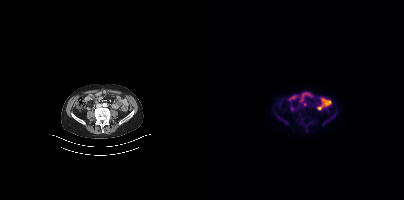
modality: PSMA PET/CT | tracer: [18F]PSMA-1007 | view: axial | PET matrix: 200×200
Coordinates are pixels of the whole 404×200 image, on the PET (right) panel. Small PSMA-avid focus (2 to 4 PET voxels across) near (center x, center y): (304, 104).